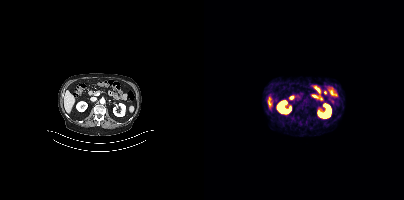
This slice has no annotated PSMA-avid lesion. Paired axial CT (left) and PSMA PET (right), [68Ga]Ga-PSMA-11 tracer. Slice 171 of 385. PET matrix 200×200, 4.1 mm in-plane voxel size.